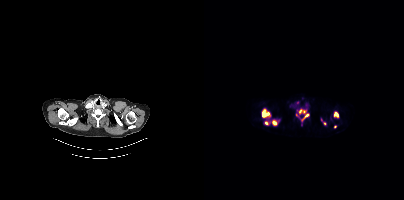
Findings: Coordinates are pixels of the whole 404×200 image, on the PET (right) panel. PSMA-avid tumor lesion bounding boxes (x0, y0)-(x1, y1): (262, 109)-(269, 117) | (272, 120)-(277, 125) | (299, 109)-(306, 113) | (334, 112)-(338, 117) | (302, 113)-(309, 120). Small PSMA-avid foci (2 to 4 PET voxels across) near (center x, center y): (266, 123) | (335, 126) | (296, 114) | (324, 123).
Technique: Two-panel axial: CT | PSMA PET, 18F-PSMA tracer. acquired on Siemens Biograph mCT Flow 20. slice 312 of 367. PET matrix 200×200, 4.1 mm in-plane voxel size.